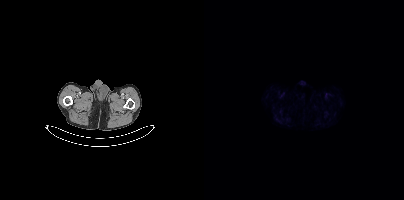
{"modality":"PSMA PET/CT","view":"axial","tracer":"[18F]PSMA-1007","image_size":[404,200],"boxes_on":"pet_panel","coord_format":"x0,y0,x1,y1","psma_avid_lesions":false}